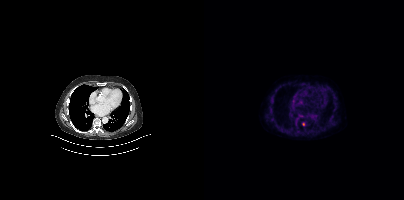
Two-panel axial: CT | PSMA PET, 18F-PSMA tracer. Acquired on Siemens Biograph mCT Flow 20. Slice position z = -552 mm. Coordinates are pixels of the whole 404×200 image, on the PET (right) panel. Small PSMA-avid focus (2 to 4 PET voxels across) near (center x, center y): (303, 124).